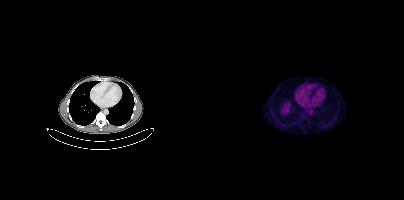
modality: PSMA PET/CT | tracer: 18F-PSMA | view: axial | PET matrix: 200×200
No tumor lesions annotated on this slice.